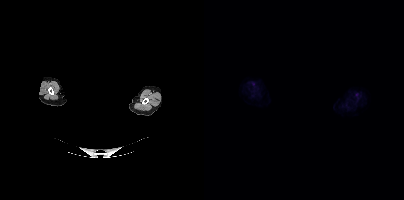
This slice has no annotated PSMA-avid lesion.
De-identified by setting a box covering the face to black before release.